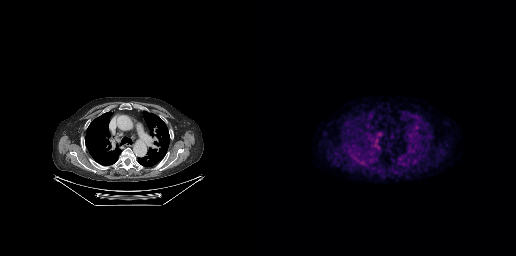
Findings: No PSMA-avid tumor lesions on this slice.
- Paired axial CT (left) and PSMA PET (right), 18F-PSMA tracer
- acquired on GE Discovery 690
- slice 201 of 263